Technique: Paired axial CT (left) and PSMA PET (right), [18F]PSMA-1007 tracer. acquired on Siemens Biograph mCT Flow 20. PET matrix 200×200, 4.1 mm in-plane voxel size.
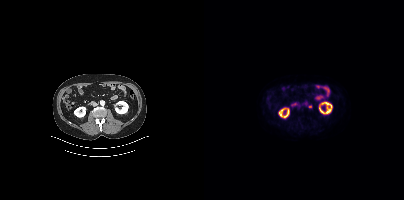
Findings: Coordinates are pixels of the whole 404×200 image, on the PET (right) panel. Small PSMA-avid focus (2 to 4 PET voxels across) near (center x, center y): (310, 106).